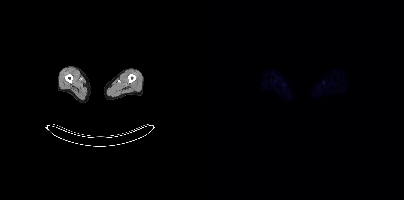
Negative for PSMA-avid disease on this slice.